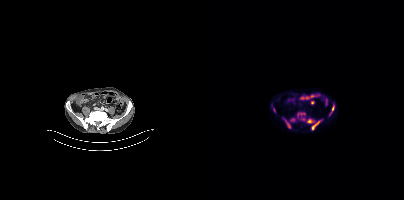
Paired axial CT (left) and PSMA PET (right), 18F-PSMA tracer. Slice 122 of 375. PET matrix 200×200, 4.1 mm in-plane voxel size.
Coordinates are pixels of the whole 404×200 image, on the PET (right) panel. PSMA-avid tumor lesion bounding boxes:
| # | x0 | y0 | x1 | y1 |
|---|---|---|---|---|
| 1 | 307 | 118 | 323 | 130 |
| 2 | 329 | 104 | 334 | 115 |
| 3 | 286 | 121 | 290 | 128 |
| 4 | 297 | 113 | 305 | 115 |
| 5 | 273 | 108 | 275 | 112 |
Small PSMA-avid foci (2 to 4 PET voxels across) near (center x, center y): (292, 119); (303, 119); (283, 118).